- Paired axial CT (left) and PSMA PET (right), 18F tracer
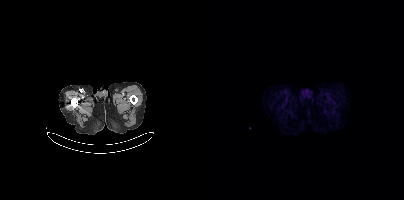
Findings: No PSMA-avid tumor lesions on this slice.